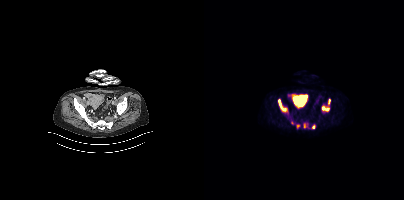
- Paired axial CT (left) and PSMA PET (right), 18F-PSMA tracer
- PET matrix 200×200, 4.1 mm in-plane voxel size
Findings: Coordinates are pixels of the whole 404×200 image, on the PET (right) panel. (showing 6 of 7 foci) PSMA-avid tumor lesion bounding boxes (x0,y0,x1,y1): [278,99,287,111], [322,105,328,111], [328,99,330,103]. Small PSMA-avid foci (2 to 4 PET voxels across) near (center x, center y): (313, 126), (297, 125), (304, 124).